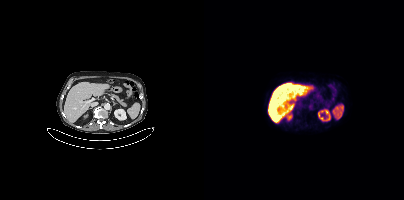
{"modality":"PSMA PET/CT","view":"axial","tracer":"[18F]PSMA-1007","image_size":[404,200],"boxes_on":"pet_panel","coord_format":"x0,y0,x1,y1","psma_avid_lesions":false}